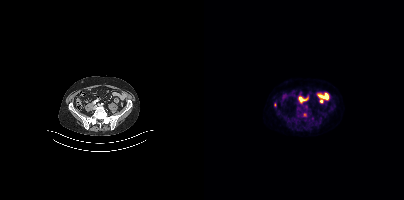
Two-panel axial: CT | PSMA PET, 18F tracer. Acquired on Siemens Biograph mCT Flow 20. PET matrix 200×200, 4.1 mm in-plane voxel size. Coordinates are pixels of the whole 404×200 image, on the PET (right) panel. (showing 1 of 2 foci) Small PSMA-avid focus (2 to 4 PET voxels across) near (center x, center y): (274, 104).